Technique: Two-panel axial: CT | PSMA PET, 68Ga tracer. PET matrix 200×200, 4.1 mm in-plane voxel size.
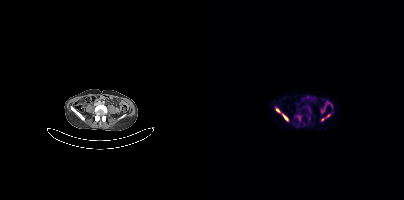
Findings: Coordinates are pixels of the whole 404×200 image, on the PET (right) panel. (showing 4 of 6 foci) PSMA-avid tumor lesion bounding box (x0, y0)-(x1, y1): (282, 113)-(287, 120). Small PSMA-avid foci (2 to 4 PET voxels across) near (center x, center y): (277, 110) | (328, 115) | (299, 117).